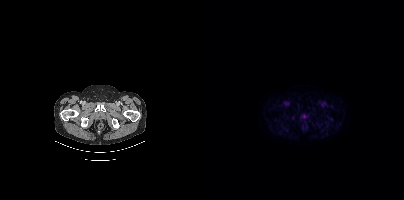
No tumor lesions annotated on this slice.